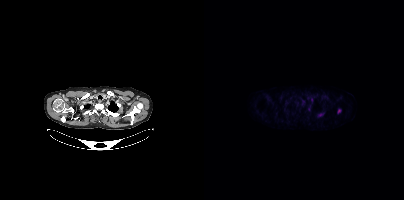
Coordinates are pixels of the whole 404×200 image, on the PET (right) panel. PSMA-avid tumor lesion bounding box (x0,y0,x1,y1): [319,113,324,116]. Small PSMA-avid focus (2 to 4 PET voxels across) near (center x, center y): (339, 110). Two-panel axial: CT | PSMA PET, [18F]PSMA-1007 tracer. Slice 360 of 431. PET matrix 200×200, 4.1 mm in-plane voxel size.